modality: PSMA PET/CT | tracer: [18F]PSMA-1007 | view: axial
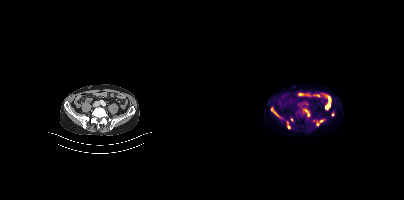
Coordinates are pixels of the whole 404×200 image, on the PET (right) panel. PSMA-avid tumor lesion bounding boxes (x1, y1, x2, y2): x1=287 y1=121 x2=289 y2=128; x1=305 y1=109 x2=309 y2=116; x1=271 y1=108 x2=278 y2=116. Small PSMA-avid foci (2 to 4 PET voxels across) near (center x, center y): (333, 114); (317, 124); (321, 120); (291, 119).